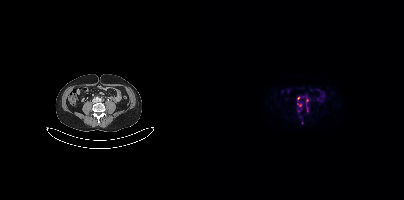
Left: CT. Right: PSMA PET, same axial level, [68Ga]Ga-PSMA-11 tracer. Slice position z = -1339 mm. Coordinates are pixels of the whole 404×200 image, on the PET (right) panel. (showing 3 of 5 foci) PSMA-avid tumor lesion bounding boxes (x0,y0,x1,y1): [297,102,302,107] [306,97,308,102]. Small PSMA-avid focus (2 to 4 PET voxels across) near (center x, center y): (298, 98).